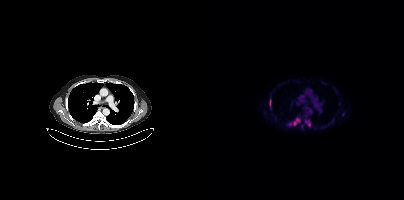
modality: PSMA PET/CT | tracer: 18F-PSMA | view: axial | PET matrix: 200×200
Coordinates are pixels of the whole 404×200 image, on the PET (right) panel. PSMA-avid tumor lesion bounding boxes (x1, y1, x2, y2): x1=294 y1=118 x2=299 y2=125 | x1=269 y1=99 x2=271 y2=106. Small PSMA-avid foci (2 to 4 PET voxels across) near (center x, center y): (343, 114) | (309, 124).